modality: PSMA PET/CT | tracer: 18F | view: axial | PET matrix: 200×200
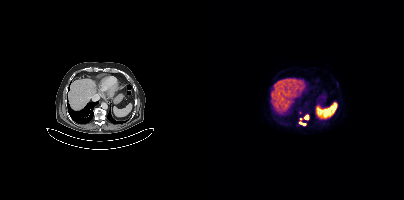
Coordinates are pixels of the whole 404×200 image, on the PET (right) panel. PSMA-avid tumor lesion bounding boxes (x1, y1, x2, y2): x1=305 y1=115 x2=308 y2=119 / x1=300 y1=122 x2=305 y2=125.